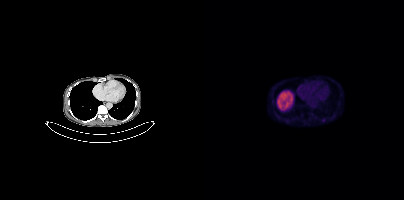
Coordinates are pixels of the whole 404×200 image, on the PET (right) panel. PSMA-avid tumor lesion bounding box (x0,y0,x1,y1): [321,118,325,121].